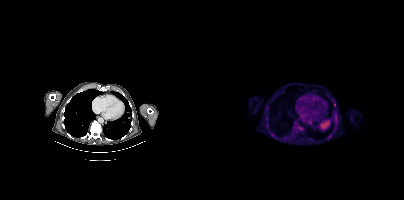
Coordinates are pixels of the whole 404×200 image, on the PET (right) panel. PSMA-avid tumor lesion bounding boxes:
| # | x0 | y0 | x1 | y1 |
|---|---|---|---|---|
| 1 | 334 | 102 | 335 | 106 |
Small PSMA-avid focus (2 to 4 PET voxels across) near (center x, center y): (300, 128).
Two-panel axial: CT | PSMA PET, 18F-PSMA tracer. Slice position z = -1088 mm.